Two-panel axial: CT | PSMA PET, 18F-PSMA tracer. Slice 147 of 263.
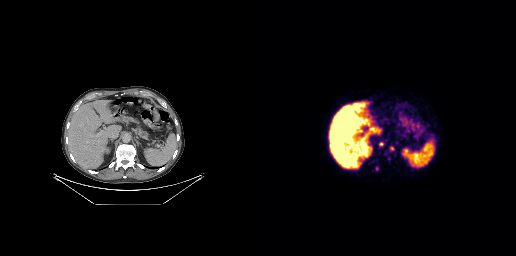
Coordinates are pixels of the whole 516×256 image, on the PET (right) panel. PSMA-avid tumor lesion bounding boxes:
| # | x0 | y0 | x1 | y1 |
|---|---|---|---|---|
| 1 | 379 | 142 | 383 | 146 |
| 2 | 390 | 146 | 394 | 150 |
Small PSMA-avid focus (2 to 4 PET voxels across) near (center x, center y): (377, 168).